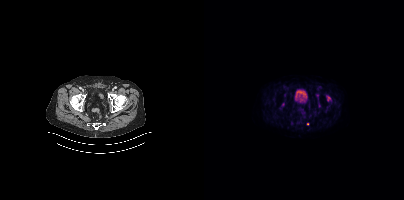
Paired axial CT (left) and PSMA PET (right), [18F]PSMA-1007 tracer. Slice position z = -1446 mm. PET matrix 200×200, 4.1 mm in-plane voxel size. Coordinates are pixels of the whole 404×200 image, on the PET (right) panel. Small PSMA-avid focus (2 to 4 PET voxels across) near (center x, center y): (307, 123).